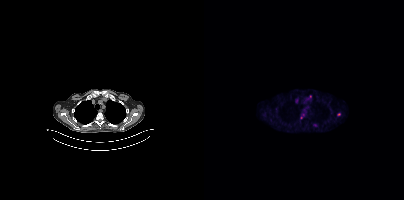
Coordinates are pixels of the whole 404×200 image, on the PET (right) panel. (showing 3 of 4 foci) Small PSMA-avid foci (2 to 4 PET voxels across) near (center x, center y): (338, 114) | (310, 96) | (301, 117).